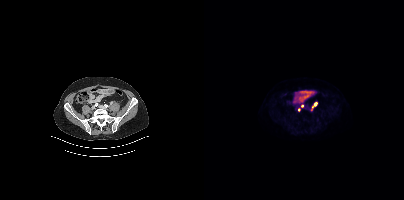
Two-panel axial: CT | PSMA PET, [18F]PSMA-1007 tracer. Slice 129 of 442. PET matrix 200×200, 4.1 mm in-plane voxel size.
Coordinates are pixels of the whole 404×200 image, on the PET (right) panel. PSMA-avid tumor lesion bounding boxes:
| # | x0 | y0 | x1 | y1 |
|---|---|---|---|---|
| 1 | 311 | 102 | 317 | 110 |
Small PSMA-avid foci (2 to 4 PET voxels across) near (center x, center y): (302, 106); (298, 109).